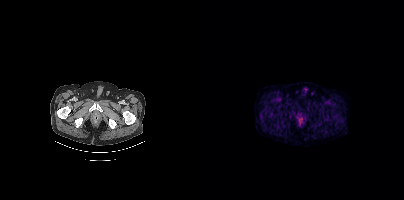
No tumor lesions annotated on this slice.
modality: PSMA PET/CT | tracer: [18F]PSMA-1007 | view: axial | PET matrix: 200×200